Paired axial CT (left) and PSMA PET (right), [18F]PSMA-1007 tracer. PET matrix 200×200, 4.1 mm in-plane voxel size.
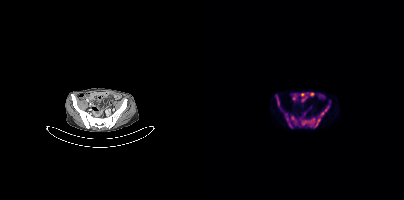
Coordinates are pixels of the whole 404×200 image, on the PET (right) panel. PSMA-avid tumor lesion bounding boxes (partial; 1 more focus not listed):
| # | x0 | y0 | x1 | y1 |
|---|---|---|---|---|
| 1 | 301 | 118 | 315 | 126 |
| 2 | 291 | 116 | 297 | 124 |
| 3 | 285 | 114 | 292 | 127 |
| 4 | 322 | 105 | 329 | 114 |
| 5 | 314 | 118 | 320 | 127 |
| 6 | 276 | 95 | 279 | 105 |